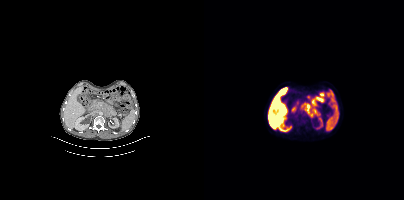
Technique: Paired axial CT (left) and PSMA PET (right), 18F-PSMA tracer.
Findings: Coordinates are pixels of the whole 404×200 image, on the PET (right) panel. PSMA-avid tumor lesion bounding box (x0, y0)-(x1, y1): (302, 103)-(317, 117).